Paired axial CT (left) and PSMA PET (right), 18F-PSMA tracer. Acquired on Siemens Biograph mCT Flow 20. PET matrix 200×200, 4.1 mm in-plane voxel size.
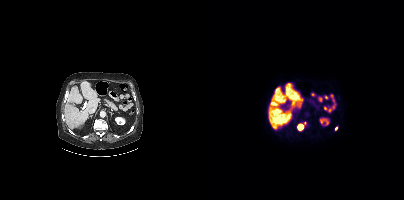
Coordinates are pixels of the whole 404×200 image, on the PET (right) panel. PSMA-avid tumor lesion bounding boxes:
| # | x0 | y0 | x1 | y1 |
|---|---|---|---|---|
| 1 | 298 | 124 | 304 | 130 |
Small PSMA-avid foci (2 to 4 PET voxels across) near (center x, center y): (304, 122); (335, 128).